Technique: Left: CT. Right: PSMA PET, same axial level, [18F]PSMA-1007 tracer. PET matrix 200×200, 4.1 mm in-plane voxel size.
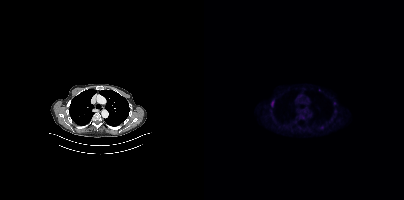
Findings: Coordinates are pixels of the whole 404×200 image, on the PET (right) panel. Small PSMA-avid focus (2 to 4 PET voxels across) near (center x, center y): (273, 100).